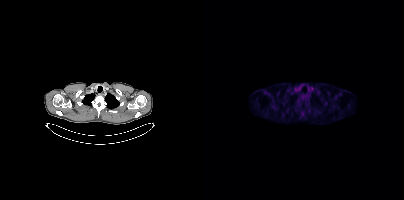
No tumor lesions annotated on this slice.